Paired axial CT (left) and PSMA PET (right), [18F]PSMA-1007 tracer.
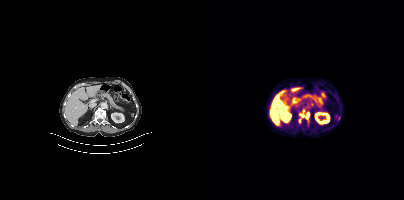
Coordinates are pixels of the whole 404×200 image, on the PET (right) panel. PSMA-avid tumor lesion bounding box (x0, y0)-(x1, y1): (299, 112)-(309, 119). Small PSMA-avid foci (2 to 4 PET voxels across) near (center x, center y): (299, 120) | (303, 111).